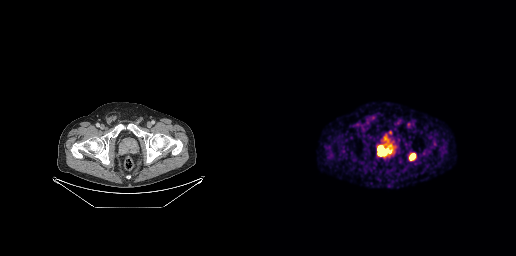
Coordinates are pixels of the whole 516×256 image, on the PET (right) panel. PSMA-avid tumor lesion bounding boxes (x1, y1, x2, y2): x1=377 y1=145 x2=390 y2=155 | x1=409 y1=153 x2=415 y2=160.